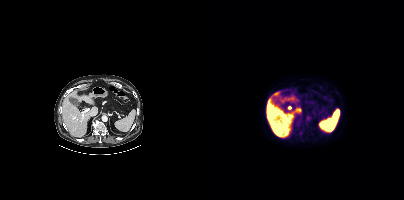
Findings: Only PSMA-avid lesion pieces thinner than 2 PET voxels on this slice (not listed).
Technique: Left: CT. Right: PSMA PET, same axial level, 18F tracer. PET matrix 200×200, 4.1 mm in-plane voxel size.